modality: PSMA PET/CT | tracer: 18F | view: axial
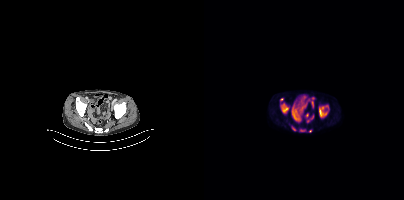
Coordinates are pixels of the whole 404×200 image, on the PET (right) panel. PSMA-avid tumor lesion bounding boxes (x0,y0,x1,y1): [319,105,329,116] [281,103,288,113] [300,129,305,131]. Small PSMA-avid foci (2 to 4 PET voxels across) near (center x, center y): (294, 128) (281, 99) (310, 131).